- Two-panel axial: CT | PSMA PET, 18F tracer
- acquired on Siemens Biograph mCT Flow 20
- slice position z = -1561 mm
- PET matrix 200×200, 4.1 mm in-plane voxel size
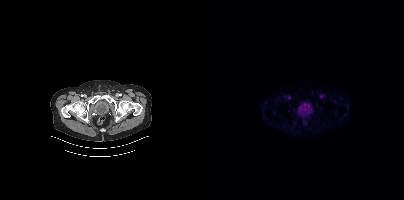
Findings: No PSMA-avid tumor lesions on this slice.